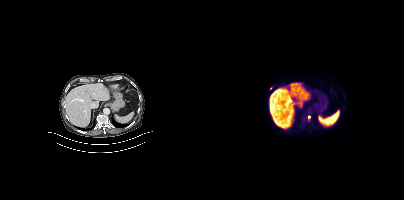
Coordinates are pixels of the whole 404×200 image, on the PET (right) panel. (showing 1 of 2 foci) Small PSMA-avid focus (2 to 4 PET voxels across) near (center x, center y): (308, 117).